Two-panel axial: CT | PSMA PET, 68Ga tracer. Slice 45 of 189.
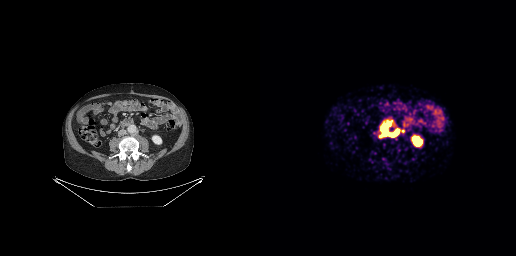
Coordinates are pixels of the whole 516×256 image, on the PET (right) panel. PSMA-avid tumor lesion bounding boxes:
| # | x0 | y0 | x1 | y1 |
|---|---|---|---|---|
| 1 | 382 | 127 | 398 | 136 |
| 2 | 400 | 129 | 404 | 133 |
| 3 | 386 | 122 | 390 | 125 |